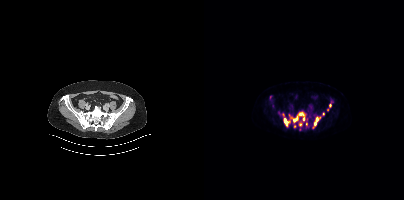
Coordinates are pixels of the whole 404×200 image, on the PET (right) panel. PSMA-avid tumor lesion bounding boxes (partial; 3 more foci not listed):
| # | x0 | y0 | x1 | y1 |
|---|---|---|---|---|
| 1 | 284 | 118 | 289 | 126 |
| 2 | 292 | 116 | 298 | 122 |
| 3 | 314 | 117 | 318 | 125 |
| 4 | 299 | 112 | 303 | 115 |
Small PSMA-avid foci (2 to 4 PET voxels across) near (center x, center y): (300, 124); (303, 118); (330, 105); (323, 114); (327, 109); (306, 123); (294, 126).
Paired axial CT (left) and PSMA PET (right), 18F tracer. Acquired on Siemens Biograph mCT Flow 20.